Two-panel axial: CT | PSMA PET, 18F-PSMA tracer.
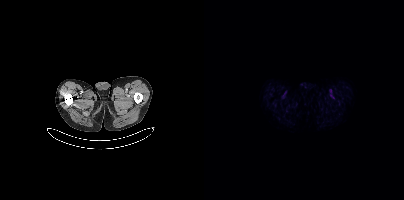
This slice has no annotated PSMA-avid lesion.